A rectangular block over the head has been blanked out for de-identification. Paired axial CT (left) and PSMA PET (right), 18F tracer.
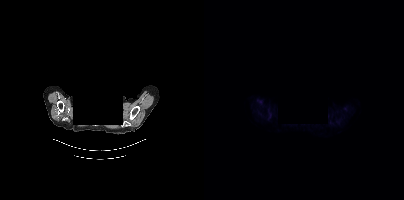
No PSMA-avid tumor lesions on this slice.